- Paired axial CT (left) and PSMA PET (right), 68Ga-PSMA tracer
- slice 91 of 195
- PET matrix 168×168, 4.1 mm in-plane voxel size
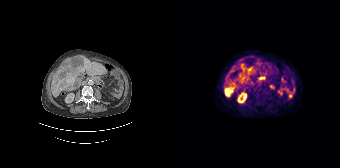
Findings: Coordinates are pixels of the whole 340×168 image, on the PET (right) panel. (showing 8 of 10 foci) PSMA-avid tumor lesion bounding boxes (x1, y1, x2, y2): x1=224 y1=85 x2=233 y2=96 / x1=240 y1=76 x2=246 y2=82 / x1=249 y1=68 x2=253 y2=73 / x1=230 y1=68 x2=234 y2=72 / x1=232 y1=78 x2=236 y2=82. Small PSMA-avid foci (2 to 4 PET voxels across) near (center x, center y): (241, 64) / (246, 68) / (239, 72).